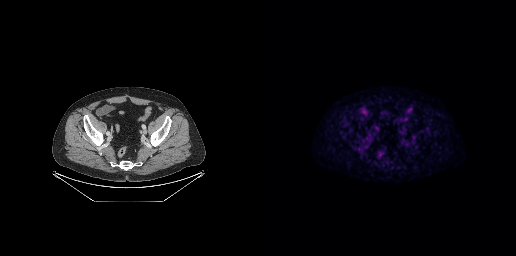
- Two-panel axial: CT | PSMA PET, 18F tracer
- acquired on GE Discovery 690
- slice position z = -645 mm
Findings: No PSMA-avid tumor lesions on this slice.